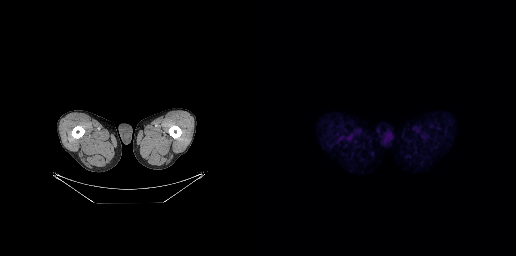
This slice has no annotated PSMA-avid lesion.
modality: PSMA PET/CT | tracer: [18F]PSMA-1007 | view: axial | PET matrix: 256×256